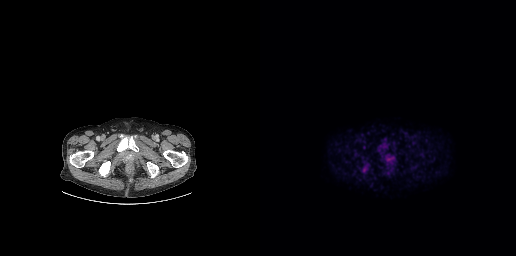
Technique: Two-panel axial: CT | PSMA PET, 18F tracer.
Findings: Coordinates are pixels of the whole 516×256 image, on the PET (right) panel. PSMA-avid tumor lesion bounding box (x1, y1, x2, y2): x1=362 y1=162 x2=369 y2=173.